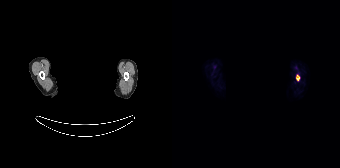
Any black rectangle over the head is a privacy mask, not anatomy. Two-panel axial: CT | PSMA PET, [18F]PSMA-1007 tracer. Slice 150 of 165. Coordinates are pixels of the whole 340×168 image, on the PET (right) panel. PSMA-avid tumor lesion bounding box (x0,y0,x1,y1): [296,75,299,80].